Paired axial CT (left) and PSMA PET (right), 68Ga tracer. Acquired on Siemens Biograph mCT Flow 20. Slice position z = -758 mm.
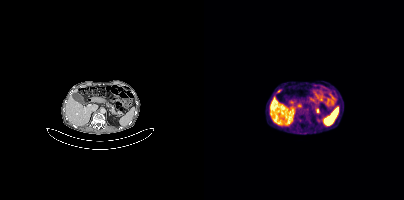
Coordinates are pixels of the whole 404×200 image, on the PET (right) panel. PSMA-avid tumor lesion bounding boxes:
| # | x0 | y0 | x1 | y1 |
|---|---|---|---|---|
| 1 | 315 | 108 | 319 | 113 |